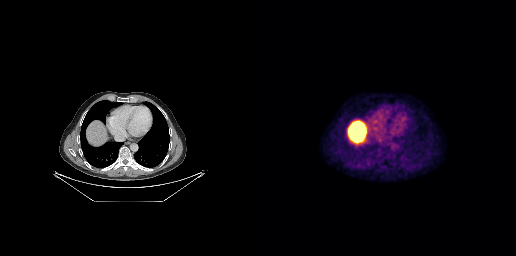
{"modality":"PSMA PET/CT","view":"axial","tracer":"[18F]PSMA-1007","image_size":[516,256],"boxes_on":"pet_panel","coord_format":"x0,y0,x1,y1","psma_avid_lesions":false}